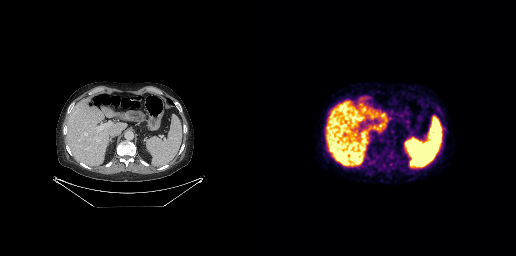
Negative for PSMA-avid disease on this slice.